- Left: CT. Right: PSMA PET, same axial level, [18F]PSMA-1007 tracer
- slice 311 of 387
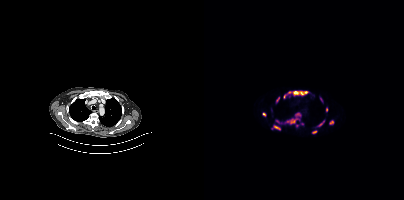
Findings: Coordinates are pixels of the whole 404×200 image, on the PET (right) panel. (showing 13 of 14 foci) PSMA-avid tumor lesion bounding boxes (x0, y0)-(x1, y1): (286, 113)-(300, 124) | (293, 91)-(308, 95) | (283, 91)-(291, 98) | (273, 125)-(280, 129) | (329, 120)-(333, 124) | (312, 130)-(316, 133) | (276, 97)-(279, 102) | (319, 121)-(324, 126) | (262, 112)-(266, 115). Small PSMA-avid foci (2 to 4 PET voxels across) near (center x, center y): (326, 109) | (321, 99) | (296, 125) | (302, 123).